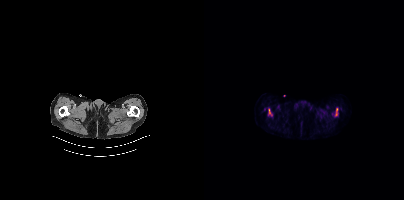
{"modality":"PSMA PET/CT","view":"axial","tracer":"[18F]PSMA-1007","image_size":[404,200],"boxes_on":"pet_panel","coord_format":"x0,y0,x1,y1","lesion_bboxes":[[335,108,337,115],[269,109,272,115]]}